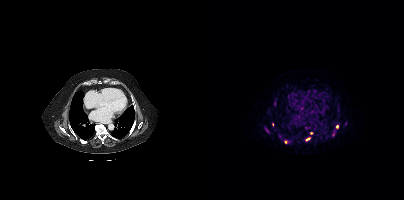
modality: PSMA PET/CT | tracer: [68Ga]Ga-PSMA-11 | view: axial | PET matrix: 200×200
Coordinates are pixels of the whole 404×200 image, on the PET (right) panel. Small PSMA-avid foci (2 to 4 PET voxels across) near (center x, center y): (337, 126) / (285, 142) / (311, 133) / (307, 139) / (333, 134) / (272, 124).